Paired axial CT (left) and PSMA PET (right), 18F-PSMA tracer. Acquired on Siemens Biograph mCT Flow 20. Slice 82 of 385. PET matrix 200×200, 4.1 mm in-plane voxel size.
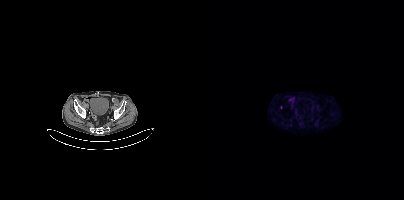
Only PSMA-avid lesion pieces thinner than 2 PET voxels on this slice (not listed).